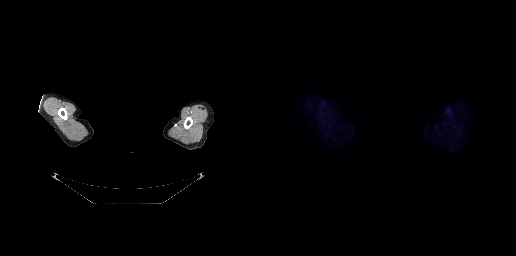
{"modality":"PSMA PET/CT","view":"axial","tracer":"18F-PSMA","image_size":[516,256],"boxes_on":"pet_panel","coord_format":"x0,y0,x1,y1","redaction":"privacy mask over head","psma_avid_lesions":false}